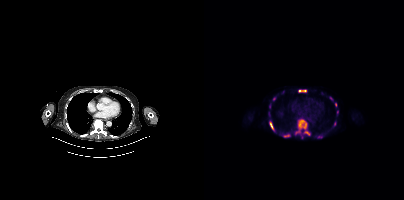
- Paired axial CT (left) and PSMA PET (right), [18F]PSMA-1007 tracer
- slice position z = -1026 mm
- PET matrix 200×200, 4.1 mm in-plane voxel size
Findings: Coordinates are pixels of the whole 404×200 image, on the PET (right) panel. (showing 12 of 14 foci) PSMA-avid tumor lesion bounding boxes (x0,y0,x1,y1): [295,120,306,134], [282,134,290,137], [270,122,274,130], [299,90,306,92], [318,135,322,138], [303,131,309,134], [329,97,333,100], [334,122,336,126], [337,110,338,114]. Small PSMA-avid foci (2 to 4 PET voxels across) near (center x, center y): (336, 104), (269, 106), (274, 98).